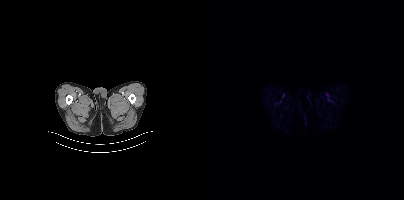
{"modality":"PSMA PET/CT","view":"axial","tracer":"18F-PSMA","image_size":[404,200],"boxes_on":"pet_panel","coord_format":"x0,y0,x1,y1","psma_avid_lesions":false}